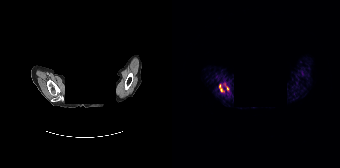
Coordinates are pixels of the whole 340×168 image, on the PET (right) panel. Small PSMA-avid focus (2 to 4 PET voxels across) near (center x, center y): (222, 90). Paired axial CT (left) and PSMA PET (right), 68Ga tracer. Acquired on Siemens Biograph 64-4R TruePoint. PET matrix 168×168, 4.1 mm in-plane voxel size. Privacy masking over the head, with the pixels inside a rectangle set to black.